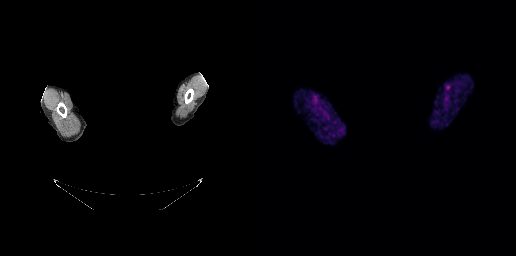
No PSMA-avid tumor lesions on this slice.
de-identification: head region blanked (face removed) | modality: PSMA PET/CT | tracer: 18F | view: axial